De-identified by setting a box covering the face to black before release.
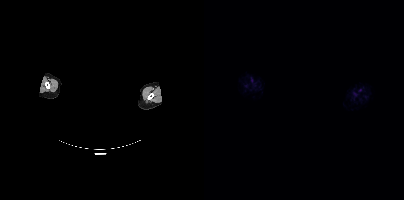
No tumor lesions annotated on this slice.